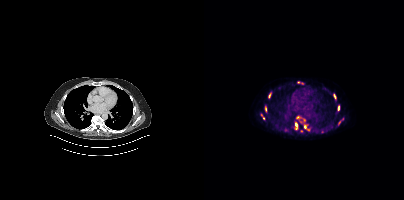
Coordinates are pixels of the whole 404×200 image, on the PET (right) panel. (showing 9 of 11 foci) PSMA-avid tumor lesion bounding boxes (x0, y0)-(x1, y1): (295, 122)-(297, 129); (304, 125)-(309, 130); (338, 106)-(339, 110); (334, 94)-(335, 98). Small PSMA-avid foci (2 to 4 PET voxels across) near (center x, center y): (297, 117); (269, 95); (265, 109); (304, 120); (263, 118).